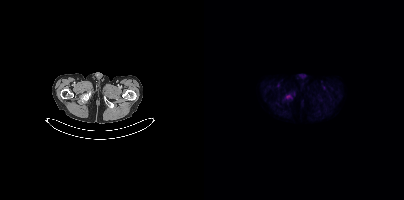
Coordinates are pixels of the whole 404×200 image, on the PET (right) panel. Small PSMA-avid focus (2 to 4 PET voxels across) near (center x, center y): (288, 96).
modality: PSMA PET/CT | tracer: [18F]PSMA-1007 | view: axial | PET matrix: 200×200